Two-panel axial: CT | PSMA PET, 68Ga-PSMA tracer. Slice position z = -902 mm. PET matrix 200×200, 4.1 mm in-plane voxel size.
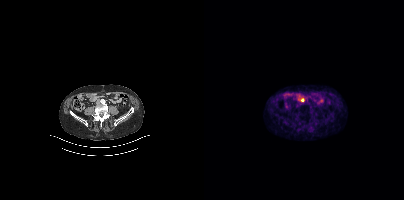
Coordinates are pixels of the whole 404×200 image, on the PET (right) panel. Small PSMA-avid focus (2 to 4 PET voxels across) near (center x, center y): (302, 99).